Two-panel axial: CT | PSMA PET, [68Ga]Ga-PSMA-11 tracer. Slice 261 of 263. PET matrix 256×256, 2.7 mm in-plane voxel size. Any black rectangle over the head is a privacy mask, not anatomy.
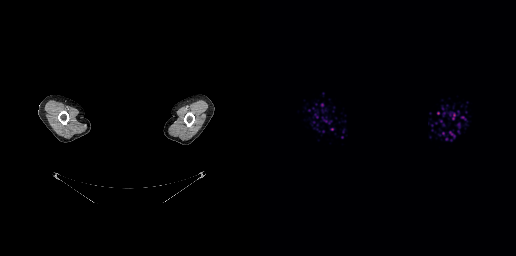
This slice has no annotated PSMA-avid lesion.